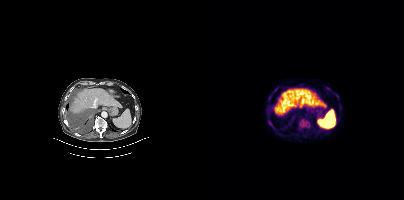
Findings: Coordinates are pixels of the whole 404×200 image, on the PET (right) panel. (showing 5 of 6 foci) PSMA-avid tumor lesion bounding boxes (x1, y1, x2, y2): x1=299 y1=118 x2=308 y2=127; x1=268 y1=96 x2=271 y2=101; x1=268 y1=120 x2=271 y2=125; x1=326 y1=87 x2=330 y2=90; x1=274 y1=87 x2=278 y2=91.
- Left: CT. Right: PSMA PET, same axial level, [18F]PSMA-1007 tracer